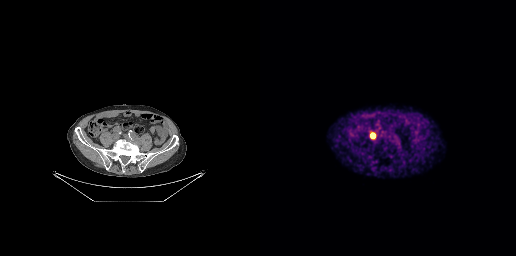
Findings: Coordinates are pixels of the whole 516×256 image, on the PET (right) panel. Small PSMA-avid focus (2 to 4 PET voxels across) near (center x, center y): (373, 135).
Technique: Paired axial CT (left) and PSMA PET (right), [68Ga]Ga-PSMA-11 tracer. acquired on GE Discovery 690. slice 75 of 227. PET matrix 256×256, 2.7 mm in-plane voxel size.